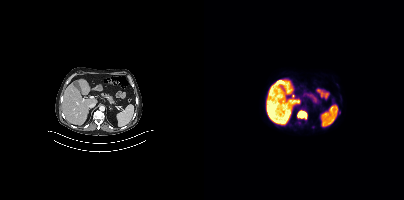
Technique: Two-panel axial: CT | PSMA PET, [18F]PSMA-1007 tracer. acquired on Siemens Biograph mCT Flow 20. slice position z = -458 mm. PET matrix 200×200, 4.1 mm in-plane voxel size.
Findings: Coordinates are pixels of the whole 404×200 image, on the PET (right) panel. PSMA-avid tumor lesion bounding box (x0, y0)-(x1, y1): (297, 110)-(307, 119). Small PSMA-avid focus (2 to 4 PET voxels across) near (center x, center y): (339, 112).